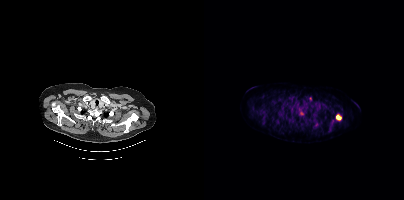
Left: CT. Right: PSMA PET, same axial level, 18F tracer. Slice 379 of 462.
Coordinates are pixels of the whole 404×200 image, on the PET (right) panel. PSMA-avid tumor lesion bounding boxes:
| # | x0 | y0 | x1 | y1 |
|---|---|---|---|---|
| 1 | 336 | 114 | 341 | 120 |
| 2 | 299 | 108 | 303 | 115 |
Small PSMA-avid foci (2 to 4 PET voxels across) near (center x, center y): (310, 98); (316, 124).